Paired axial CT (left) and PSMA PET (right), 18F tracer. Acquired on GE Discovery 690. Slice position z = -780 mm.
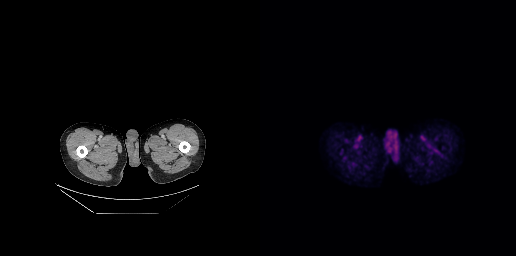
No PSMA-avid tumor lesions on this slice.